Technique: Left: CT. Right: PSMA PET, same axial level, 18F-PSMA tracer.
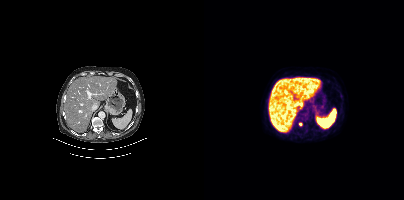
Findings: Only PSMA-avid lesion pieces thinner than 2 PET voxels on this slice (not listed).